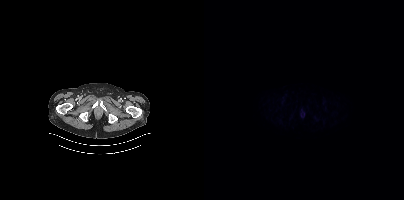
Technique: Two-panel axial: CT | PSMA PET, [18F]PSMA-1007 tracer. PET matrix 200×200, 4.1 mm in-plane voxel size.
Findings: Negative for PSMA-avid disease on this slice.